modality: PSMA PET/CT | tracer: 18F | view: axial | PET matrix: 200×200 | de-identification: head region blacked out before release
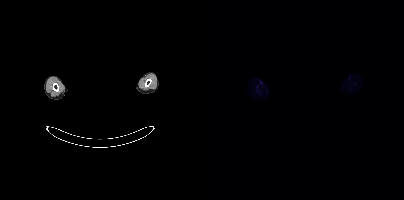
No tumor lesions annotated on this slice.